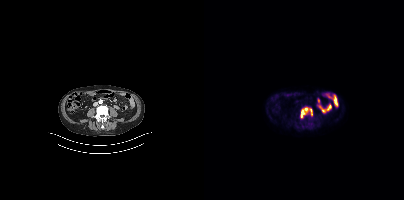
Coordinates are pixels of the whole 404×200 image, on the PET (right) panel. PSMA-avid tumor lesion bounding box (x1, y1, x2, y2): x1=300 y1=107 x2=312 y2=117.